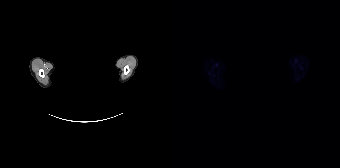
Left: CT. Right: PSMA PET, same axial level, 18F-PSMA tracer. Slice position z = 2038 mm. The head region is masked for de-identification. This slice has no annotated PSMA-avid lesion.